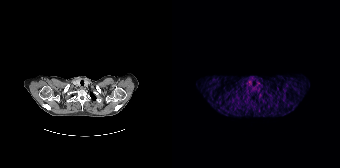
No PSMA-avid tumor lesions on this slice.